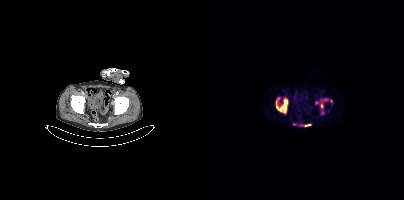
Coordinates are pixels of the whole 404×200 image, on the PET (right) panel. PSMA-avid tumor lesion bounding boxes (x0,y0,x1,y1): [275,97,288,114], [320,99,328,114], [300,124,311,127]. Small PSMA-avid foci (2 to 4 PET voxels across) near (center x, center y): (316, 102), (331, 101), (294, 124).